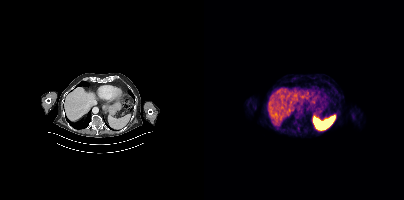
Left: CT. Right: PSMA PET, same axial level, 18F-PSMA tracer. PET matrix 200×200, 4.1 mm in-plane voxel size. No tumor lesions annotated on this slice.